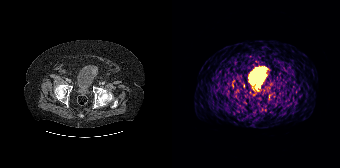
Coordinates are pixels of the whole 340×168 image, on the PET (right) panel. PSMA-avid tumor lesion bounding box (x0,y0,x1,y1): [252,85,260,92]. Paired axial CT (left) and PSMA PET (right), 68Ga-PSMA tracer. Acquired on Siemens Biograph 64-4R TruePoint. Slice position z = -1569 mm. PET matrix 168×168, 4.1 mm in-plane voxel size.